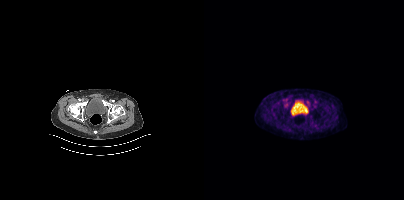
No PSMA-avid tumor lesions on this slice.